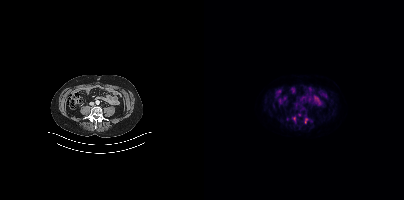
{"image_size":[404,200],"boxes_on":"pet_panel","coord_format":"x0,y0,x1,y1","lesion_bboxes":[],"small_foci_centers":[[294,119]],"modality":"PSMA PET/CT","view":"axial","tracer":"18F"}